modality: PSMA PET/CT | tracer: 18F | view: axial | PET matrix: 168×168
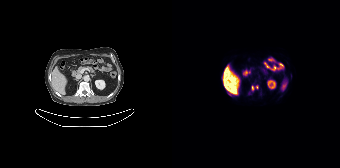
Coordinates are pixels of the whole 340×168 image, on the PET (right) panel. Small PSMA-avid foci (2 to 4 PET voxels across) near (center x, center y): (252, 87), (256, 87).